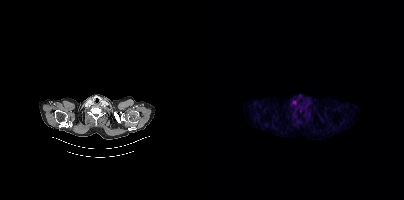
{"modality":"PSMA PET/CT","view":"axial","tracer":"[18F]PSMA-1007","image_size":[404,200],"boxes_on":"pet_panel","coord_format":"x0,y0,x1,y1","psma_avid_lesions":false}